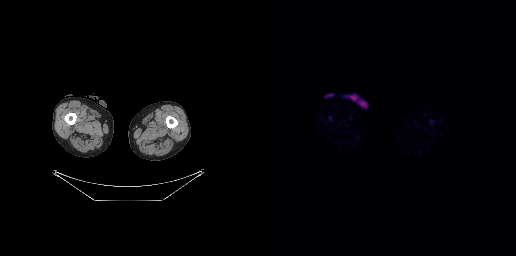
No tumor lesions annotated on this slice.